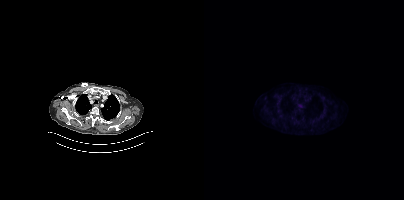
{"modality":"PSMA PET/CT","view":"axial","tracer":"[18F]PSMA-1007","image_size":[404,200],"boxes_on":"pet_panel","coord_format":"x0,y0,x1,y1","psma_avid_lesions":false}